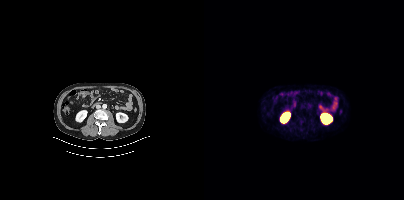
No PSMA-avid tumor lesions on this slice.